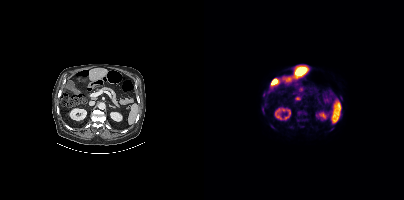
Coordinates are pixels of the whole 404×200 image, on the PET (right) panel. (showing 3 of 5 foci) PSMA-avid tumor lesion bounding boxes (x0,y0,x1,y1): [297,111,306,115], [296,97,300,99]. Small PSMA-avid focus (2 to 4 PET voxels across) near (center x, center y): (298, 120).